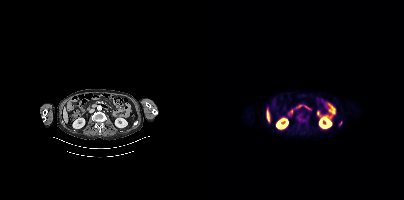
{"modality":"PSMA PET/CT","view":"axial","tracer":"18F-PSMA","image_size":[404,200],"boxes_on":"pet_panel","coord_format":"x0,y0,x1,y1","lesion_bboxes":[],"small_foci_centers":[[340,124],[299,118]]}